Two-panel axial: CT | PSMA PET, 18F-PSMA tracer. Slice 53 of 263.
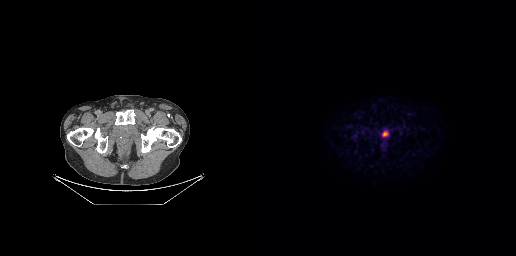
No PSMA-avid tumor lesions on this slice.